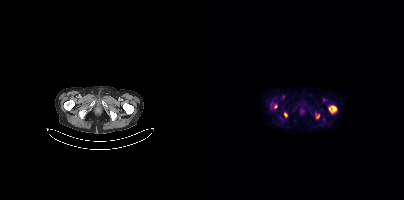
Findings: Coordinates are pixels of the whole 404×200 image, on the PET (right) panel. (showing 4 of 5 foci) PSMA-avid tumor lesion bounding boxes (x1, y1, x2, y2): x1=329 y1=105 x2=336 y2=113 / x1=284 y1=112 x2=287 y2=117 / x1=274 y1=104 x2=277 y2=108. Small PSMA-avid focus (2 to 4 PET voxels across) near (center x, center y): (317, 116).
- Paired axial CT (left) and PSMA PET (right), 18F-PSMA tracer
- acquired on Siemens Biograph mCT Flow 20
- PET matrix 200×200, 4.1 mm in-plane voxel size